- Left: CT. Right: PSMA PET, same axial level, 18F tracer
- slice 172 of 427
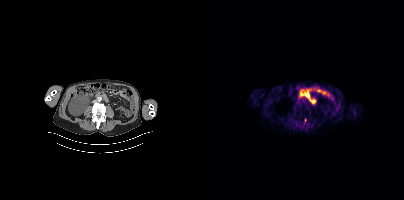
Findings: Coordinates are pixels of the whole 404×200 image, on the PET (right) panel. Small PSMA-avid focus (2 to 4 PET voxels across) near (center x, center y): (305, 120).